- Paired axial CT (left) and PSMA PET (right), [18F]PSMA-1007 tracer
- slice position z = -1404 mm
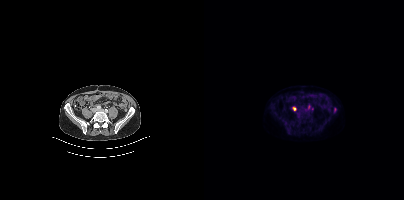
Findings: Coordinates are pixels of the whole 404×200 image, on the PET (right) panel. (showing 2 of 4 foci) Small PSMA-avid foci (2 to 4 PET voxels across) near (center x, center y): (294, 108); (335, 109).